- Left: CT. Right: PSMA PET, same axial level, 18F tracer
- PET matrix 200×200, 4.1 mm in-plane voxel size
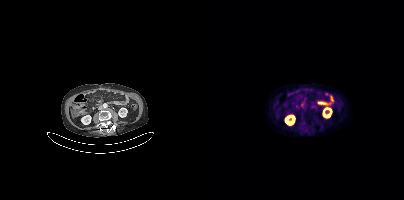
Findings: No tumor lesions annotated on this slice.